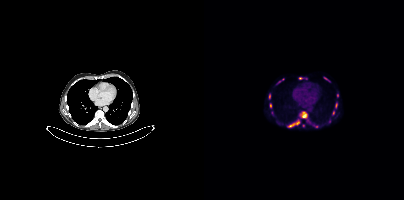
{"modality":"PSMA PET/CT","view":"axial","tracer":"18F","image_size":[404,200],"boxes_on":"pet_panel","coord_format":"x0,y0,x1,y1","partial":true,"lesion_bboxes":[[300,111,307,118],[288,120,299,127],[324,77,329,81],[335,103,337,107],[269,94,270,98]],"small_foci_centers":[[300,78],[270,105],[333,112],[337,95],[329,121],[279,81],[303,125]]}